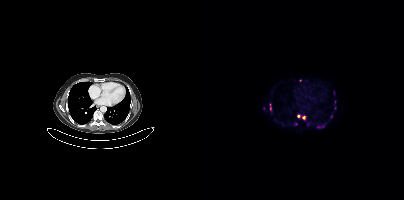
Findings: Coordinates are pixels of the whole 404×200 image, on the PET (right) panel. (showing 5 of 8 foci) PSMA-avid tumor lesion bounding box (x0,y0,x1,y1): [329,116,331,120]. Small PSMA-avid foci (2 to 4 PET voxels across) near (center x, center y): (300, 80); (270, 107); (298, 115); (303, 117).
- Two-panel axial: CT | PSMA PET, [68Ga]Ga-PSMA-11 tracer
- slice position z = -1097 mm